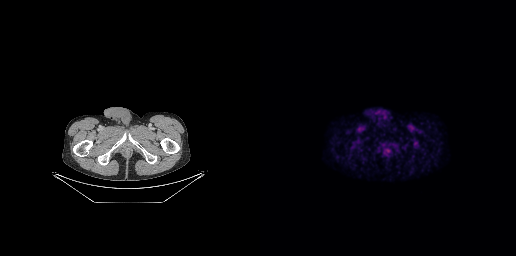
{"modality":"PSMA PET/CT","view":"axial","tracer":"18F-PSMA","image_size":[516,256],"boxes_on":"pet_panel","coord_format":"x0,y0,x1,y1","lesion_bboxes":[[383,147,389,153]]}